Two-panel axial: CT | PSMA PET, 18F tracer. Acquired on GE Discovery 690. Slice 101 of 263.
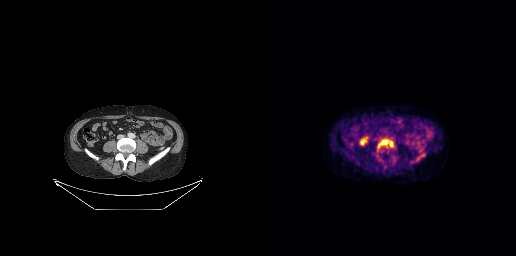
Coordinates are pixels of the whole 516×256 image, on the PET (right) panel. PSMA-avid tumor lesion bounding box (x0,y0,x1,y1): [378,139,393,147].